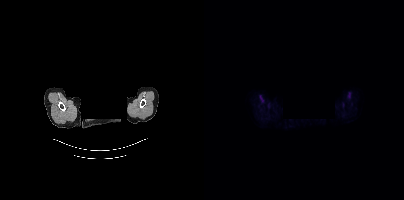
Findings: This slice has no annotated PSMA-avid lesion.
Technique: Paired axial CT (left) and PSMA PET (right), 18F-PSMA tracer. acquired on Siemens Biograph mCT Flow 20. slice 364 of 401. PET matrix 200×200, 4.1 mm in-plane voxel size.
Note: An anonymization step blacked out a rectangle over the head in this scan.